- Left: CT. Right: PSMA PET, same axial level, [18F]PSMA-1007 tracer
- slice 127 of 405
- PET matrix 200×200, 4.1 mm in-plane voxel size
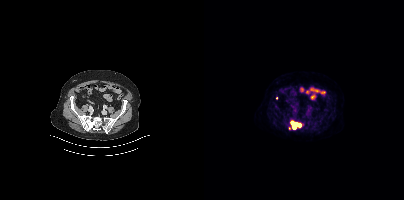
Findings: Coordinates are pixels of the whole 404×200 image, on the PET (right) panel. PSMA-avid tumor lesion bounding box (x0, y0)-(x1, y1): (290, 120)-(301, 129). Small PSMA-avid foci (2 to 4 PET voxels across) near (center x, center y): (289, 128) / (276, 97).